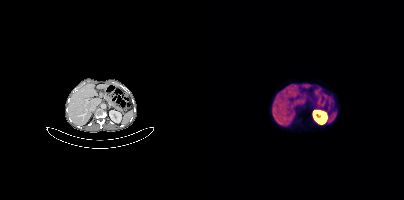
Two-panel axial: CT | PSMA PET, 68Ga tracer. Slice 201 of 409. No tumor lesions annotated on this slice.